Left: CT. Right: PSMA PET, same axial level, 68Ga-PSMA tracer. Slice position z = -896 mm. PET matrix 200×200, 4.1 mm in-plane voxel size. Facial anatomy redacted by setting a rectangular region of the head to black.
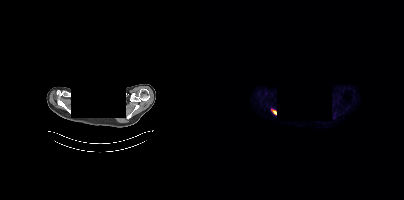
Coordinates are pixels of the whole 404×200 image, on the PET (right) panel. Small PSMA-avid focus (2 to 4 PET voxels across) near (center x, center y): (274, 112).